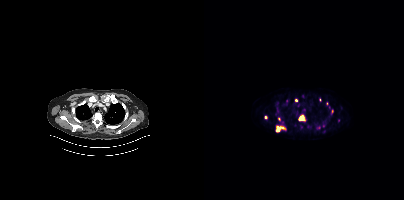
Coordinates are pixels of the whole 404×200 image, on the PET (right) panel. PSMA-avid tumor lesion bounding boxes:
| # | x0 | y0 | x1 | y1 |
|---|---|---|---|---|
| 1 | 276 | 125 | 285 | 132 |
| 2 | 298 | 115 | 305 | 121 |
| 3 | 326 | 102 | 330 | 108 |
Small PSMA-avid foci (2 to 4 PET voxels across) near (center x, center y): (320, 99); (296, 100); (332, 110); (266, 117); (279, 119).
Paired axial CT (left) and PSMA PET (right), 18F tracer. Acquired on Siemens Biograph mCT Flow 20. Slice position z = -1059 mm.